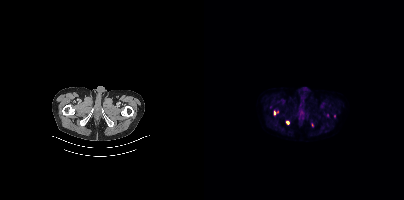
{"modality":"PSMA PET/CT","view":"axial","tracer":"[18F]PSMA-1007","image_size":[404,200],"boxes_on":"pet_panel","coord_format":"x0,y0,x1,y1","partial":true,"lesion_bboxes":[[274,110,278,115]],"small_foci_centers":[[287,122],[312,124]]}